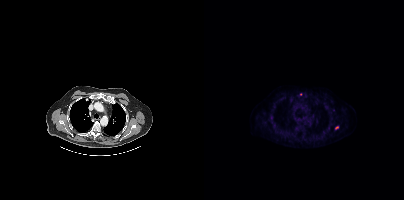
Coordinates are pixels of the whole 404×200 image, on the PET (right) panel. Small PSMA-avid foci (2 to 4 PET voxels across) near (center x, center y): (300, 94) | (336, 127). Two-panel axial: CT | PSMA PET, 18F tracer. Acquired on Siemens Biograph mCT Flow 20.